Technique: Paired axial CT (left) and PSMA PET (right), [18F]PSMA-1007 tracer.
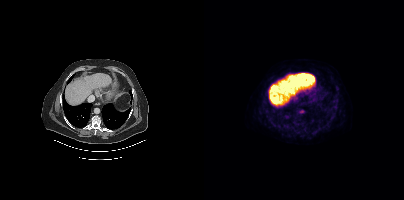
Findings: Coordinates are pixels of the whole 404×200 image, on the PET (right) panel. Small PSMA-avid focus (2 to 4 PET voxels across) near (center x, center y): (335, 107).